modality: PSMA PET/CT | tracer: 18F-PSMA | view: axial | PET matrix: 200×200
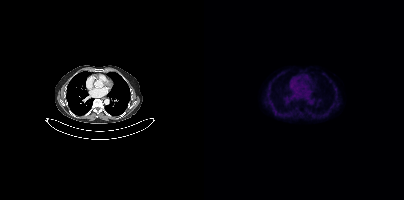
No tumor lesions annotated on this slice.